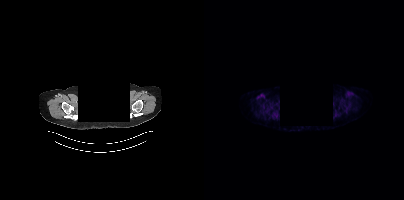
Negative for PSMA-avid disease on this slice. The head region is masked for de-identification. Left: CT. Right: PSMA PET, same axial level, 18F tracer.